Technique: Left: CT. Right: PSMA PET, same axial level, [18F]PSMA-1007 tracer.
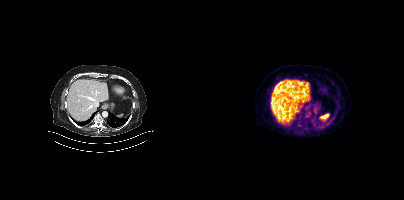
Findings: This slice has no annotated PSMA-avid lesion.